redaction: face masked with black rectangle | modality: PSMA PET/CT | tracer: 18F | view: axial
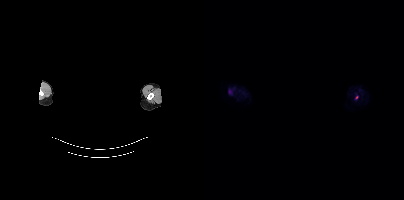
Coordinates are pixels of the whole 404×200 image, on the PET (right) panel. Small PSMA-avid focus (2 to 4 PET voxels across) near (center x, center y): (356, 97).